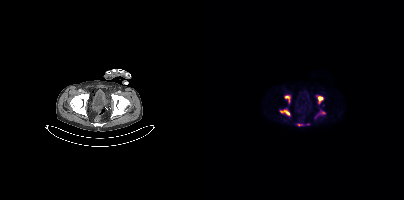
{"modality":"PSMA PET/CT","view":"axial","tracer":"18F-PSMA","image_size":[404,200],"boxes_on":"pet_panel","coord_format":"x0,y0,x1,y1","partial":true,"lesion_bboxes":[[279,108,290,115],[284,95,290,103],[317,96,323,103],[320,111,325,114],[297,124,302,125]],"small_foci_centers":[[315,116]]}